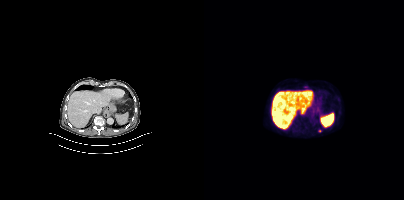
Findings: Coordinates are pixels of the whole 404×200 image, on the PET (right) panel. Small PSMA-avid focus (2 to 4 PET voxels across) near (center x, center y): (319, 130).
Technique: Left: CT. Right: PSMA PET, same axial level, 18F tracer. acquired on Siemens Biograph mCT Flow 20. slice 242 of 429.